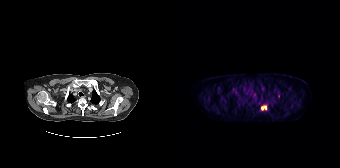
Coordinates are pixels of the whole 340×168 image, on the PET (right) panel. PSMA-avid tumor lesion bounding box (x0, y0)-(x1, y1): (261, 106)-(267, 109). Small PSMA-avid focus (2 to 4 PET voxels across) near (center x, center y): (278, 95).